Left: CT. Right: PSMA PET, same axial level, 18F-PSMA tracer.
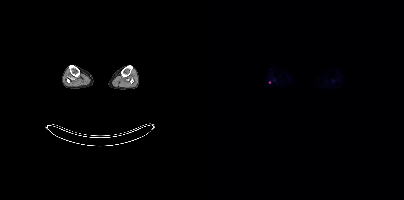
Coordinates are pixels of the whole 404×200 image, on the PET (right) panel. Small PSMA-avid focus (2 to 4 PET voxels across) near (center x, center y): (269, 82).